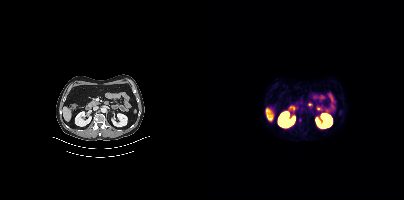
Paired axial CT (left) and PSMA PET (right), 68Ga-PSMA tracer. Acquired on Siemens Biograph mCT Flow 20. Coordinates are pixels of the whole 404×200 image, on the PET (right) panel. PSMA-avid tumor lesion bounding box (x0, y0)-(x1, y1): (299, 118)-(301, 122).